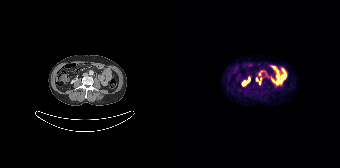
Coordinates are pixels of the whole 340×168 image, on the PET (right) panel. (showing 2 of 3 foci) Small PSMA-avid foci (2 to 4 PET voxels across) near (center x, center y): (256, 79) | (259, 82).